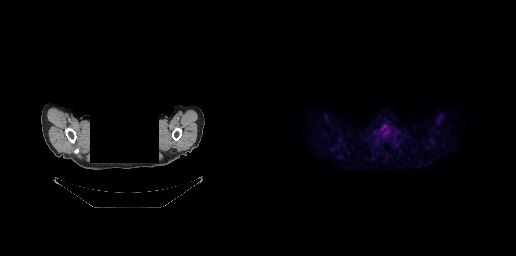
Findings: No PSMA-avid tumor lesions on this slice.
Technique: Paired axial CT (left) and PSMA PET (right), [18F]PSMA-1007 tracer. acquired on GE Discovery 690. slice position z = -122 mm.
Note: Facial anatomy redacted by setting a rectangular region of the head to black.